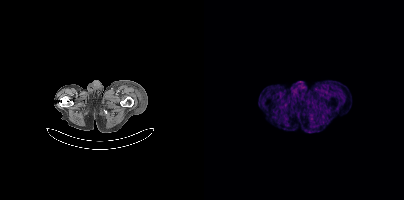
Findings: No tumor lesions annotated on this slice.
Technique: Two-panel axial: CT | PSMA PET, [68Ga]Ga-PSMA-11 tracer. acquired on Siemens Biograph mCT Flow 20. slice 33 of 413. PET matrix 200×200, 4.1 mm in-plane voxel size.